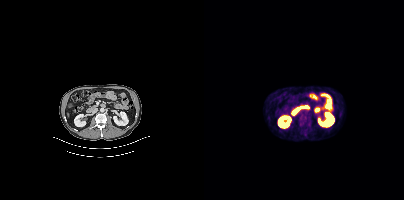
Findings: Coordinates are pixels of the whole 404×200 image, on the PET (right) panel. PSMA-avid tumor lesion bounding box (x1, y1, x2, y2): x1=300 y1=116 x2=310 y2=126.
Technique: Two-panel axial: CT | PSMA PET, [18F]PSMA-1007 tracer.